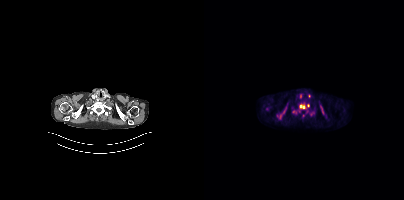
Coordinates are pixels of the whole 404×200 image, on the PET (right) panel. (showing 4 of 6 foci) PSMA-avid tumor lesion bounding boxes (x0,y0,x1,y1): [298,103,309,112], [276,106,287,119], [320,105,324,114], [292,110,296,113].